Two-panel axial: CT | PSMA PET, 18F-PSMA tracer. Acquired on Siemens Biograph mCT Flow 20. Slice 396 of 423. PET matrix 200×200, 4.1 mm in-plane voxel size. The face region was removed for patient privacy by blanking a rectangle over the head.
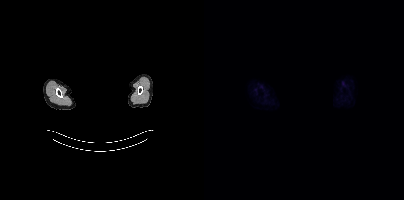
No PSMA-avid tumor lesions on this slice.